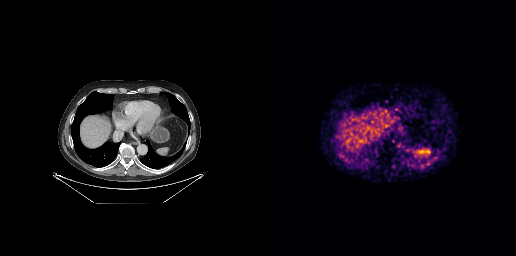
Technique: Paired axial CT (left) and PSMA PET (right), 68Ga-PSMA tracer.
Findings: Coordinates are pixels of the whole 516×256 image, on the PET (right) panel. PSMA-avid tumor lesion bounding box (x0,y0,x1,y1): [425,149,430,155].